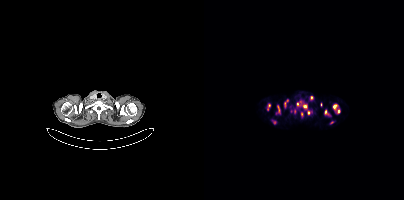
- Left: CT. Right: PSMA PET, same axial level, 68Ga-PSMA tracer
- slice 328 of 393
- PET matrix 200×200, 4.1 mm in-plane voxel size
Findings: Coordinates are pixels of the whole 404×200 image, on the PET (right) panel. (showing 13 of 17 foci) PSMA-avid tumor lesion bounding boxes (x0, y0)-(x1, y1): (333, 104)-(339, 113) / (303, 104)-(307, 108) / (325, 110)-(328, 114) / (301, 113)-(303, 117) / (284, 100)-(288, 106) / (277, 106)-(279, 112). Small PSMA-avid foci (2 to 4 PET voxels across) near (center x, center y): (308, 112) / (311, 97) / (269, 105) / (294, 111) / (297, 103) / (267, 109) / (331, 122).